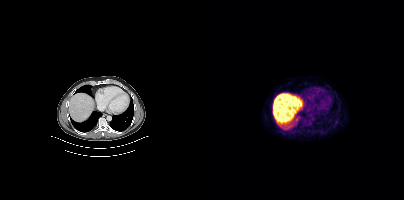
Two-panel axial: CT | PSMA PET, [18F]PSMA-1007 tracer. No tumor lesions annotated on this slice.